- Paired axial CT (left) and PSMA PET (right), 18F tracer
- acquired on Siemens Biograph mCT Flow 20
- PET matrix 200×200, 4.1 mm in-plane voxel size
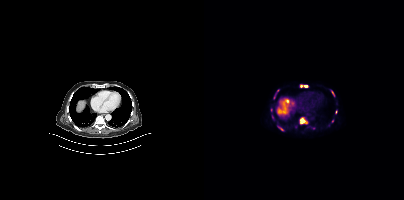
Findings: Coordinates are pixels of the whole 404×200 image, on the PET (right) panel. (showing 5 of 8 foci) PSMA-avid tumor lesion bounding boxes (x0,y0,x1,y1): [300,118,306,123] [278,126,283,130]. Small PSMA-avid foci (2 to 4 PET voxels across) near (center x, center y): (305, 86) (301, 86) (332, 92).